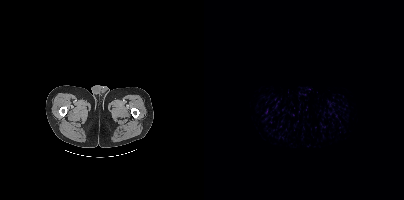
Only PSMA-avid lesion pieces thinner than 2 PET voxels on this slice (not listed).